modality: PSMA PET/CT | tracer: 18F-PSMA | view: axial
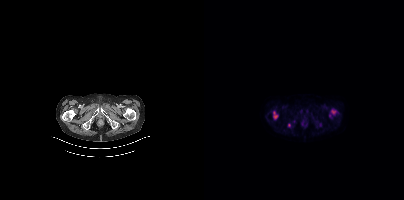
Coordinates are pixels of the whole 404×200 image, on the PET (right) panel. (showing 4 of 5 foci) PSMA-avid tumor lesion bounding boxes (x0,y0,x1,y1): [273,111,278,119] [331,110,335,113] [288,123,290,127]. Small PSMA-avid focus (2 to 4 PET voxels across) near (center x, center y): (320, 124).